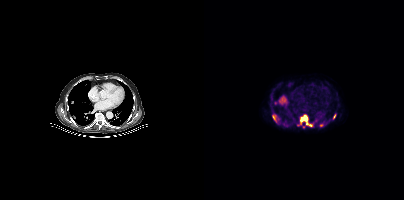
Coordinates are pixels of the whole 404×200 image, on the PET (right) panel. (showing 5 of 7 foci) PSMA-avid tumor lesion bounding boxes (x1, y1, x2, y2): x1=300 y1=115 x2=312 y2=126 | x1=272 y1=114 x2=276 y2=121 | x1=333 y1=114 x2=335 y2=118. Small PSMA-avid foci (2 to 4 PET voxels across) near (center x, center y): (321, 125) | (275, 103).